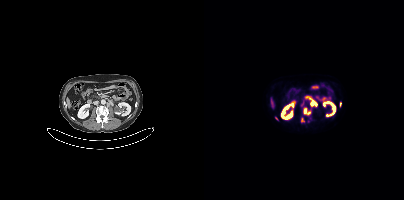
Coordinates are pixels of the whole 404×200 image, on the PET (right) panel. PSMA-avid tumor lesion bounding boxes (x1, y1, x2, y2): x1=310 y1=99 x2=316 y2=105 | x1=304 y1=109 x2=310 y2=114 | x1=301 y1=118 x2=304 y2=122. Small PSMA-avid foci (2 to 4 PET voxels across) near (center x, center y): (340, 104) | (276, 118).
modality: PSMA PET/CT | tracer: 18F | view: axial | PET matrix: 200×200